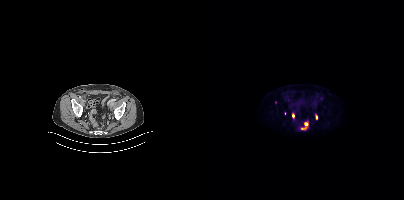
Findings: Coordinates are pixels of the whole 404×200 image, on the PET (right) panel. (showing 3 of 5 foci) PSMA-avid tumor lesion bounding boxes (x1, y1, x2, y2): x1=301 y1=121 x2=308 y2=129; x1=292 y1=113 x2=294 y2=118. Small PSMA-avid focus (2 to 4 PET voxels across) near (center x, center y): (316, 117).
Technique: Two-panel axial: CT | PSMA PET, 18F-PSMA tracer. slice position z = -1554 mm. PET matrix 200×200, 4.1 mm in-plane voxel size.